Technique: Two-panel axial: CT | PSMA PET, [68Ga]Ga-PSMA-11 tracer. acquired on Siemens Biograph 64-4R TruePoint. PET matrix 168×168, 4.1 mm in-plane voxel size.
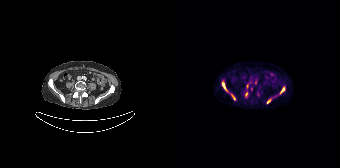
Findings: Coordinates are pixels of the whole 340×168 image, on the PET (right) panel. PSMA-avid tumor lesion bounding boxes (x0,y0,x1,y1): [222,81,226,90]; [266,99,271,103]; [280,87,284,93]; [231,94,235,100]; [245,92,247,97]; [251,87,252,91]. Small PSMA-avid foci (2 to 4 PET voxels across) near (center x, center y): (255, 82); (247, 86); (258, 94).